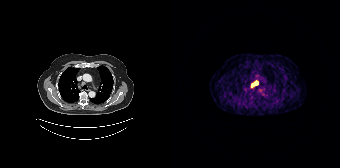
Coordinates are pixels of the whole 340×168 image, on the PET (right) panel. PSMA-avid tumor lesion bounding box (x1, y1, x2, y2): x1=252 y1=81 x2=257 y2=85.